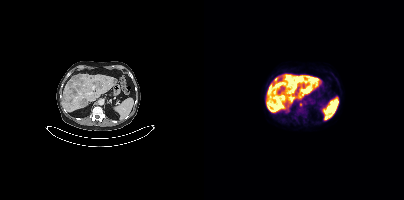
Findings: Coordinates are pixels of the whole 404×200 image, on the PET (right) panel. (showing 3 of 5 foci) PSMA-avid tumor lesion bounding box (x1, y1, x2, y2): x1=296 y1=75 x2=304 y2=82. Small PSMA-avid foci (2 to 4 PET voxels across) near (center x, center y): (300, 104) / (276, 110).
- Left: CT. Right: PSMA PET, same axial level, 18F-PSMA tracer
- slice 227 of 431